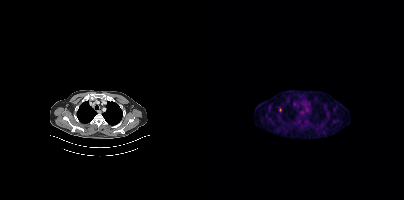
- Left: CT. Right: PSMA PET, same axial level, 18F tracer
- acquired on Siemens Biograph mCT Flow 20
- slice 312 of 387
Findings: Coordinates are pixels of the whole 404×200 image, on the PET (right) panel. Small PSMA-avid focus (2 to 4 PET voxels across) near (center x, center y): (280, 109).